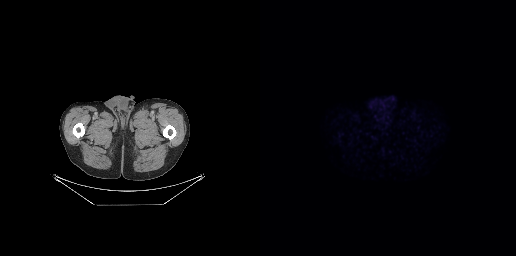
{"modality":"PSMA PET/CT","view":"axial","tracer":"[18F]PSMA-1007","image_size":[516,256],"boxes_on":"pet_panel","coord_format":"x0,y0,x1,y1","psma_avid_lesions":false}